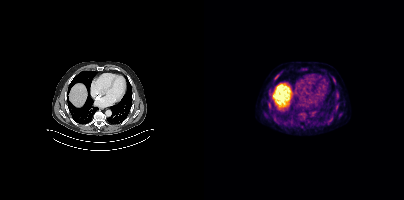
- Paired axial CT (left) and PSMA PET (right), 18F-PSMA tracer
- acquired on Siemens Biograph mCT Flow 20
Findings: Coordinates are pixels of the whole 404×200 image, on the PET (right) panel. (showing 7 of 8 foci) PSMA-avid tumor lesion bounding box (x0,y0,x1,y1): [332,77,335,81]. Small PSMA-avid foci (2 to 4 PET voxels across) near (center x, center y): (269, 103) (331, 117) (275, 78) (278, 75) (337, 104) (266, 115).